Technique: Paired axial CT (left) and PSMA PET (right), [18F]PSMA-1007 tracer. PET matrix 200×200, 4.1 mm in-plane voxel size.
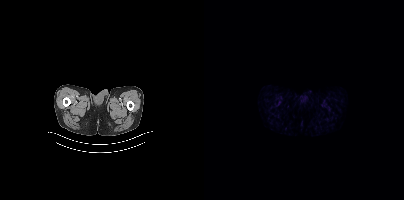
Findings: This slice has no annotated PSMA-avid lesion.